- Two-panel axial: CT | PSMA PET, 68Ga tracer
- acquired on Siemens Biograph mCT Flow 20
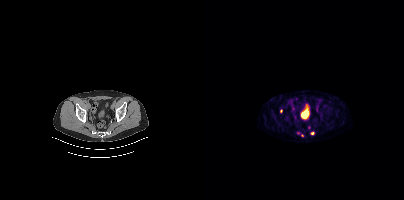
Findings: Coordinates are pixels of the whole 404×200 image, on the PET (right) panel. Small PSMA-avid foci (2 to 4 PET voxels across) near (center x, center y): (312, 133) | (280, 111) | (302, 135).